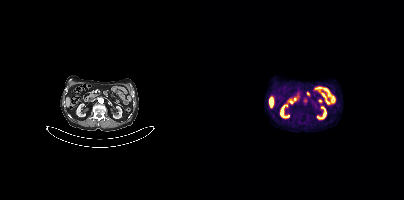
- Left: CT. Right: PSMA PET, same axial level, 18F tracer
- acquired on Siemens Biograph mCT Flow 20
- slice 190 of 401
- PET matrix 200×200, 4.1 mm in-plane voxel size
Findings: No tumor lesions annotated on this slice.